Two-panel axial: CT | PSMA PET, 18F tracer. Acquired on Siemens Biograph mCT Flow 20.
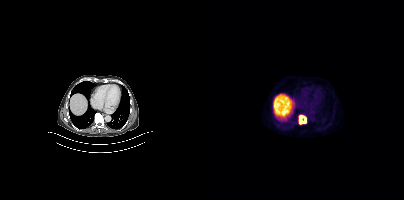
Coordinates are pixels of the whole 404×200 image, on the PET (right) panel. PSMA-avid tumor lesion bounding box (x0, y0)-(x1, y1): (298, 114)-(306, 124).